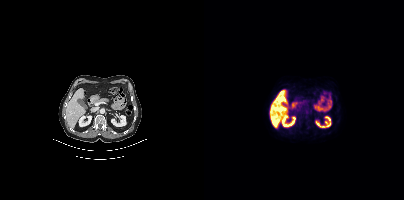
This slice has no annotated PSMA-avid lesion.